Left: CT. Right: PSMA PET, same axial level, 18F-PSMA tracer. Acquired on Siemens Biograph mCT Flow 20.
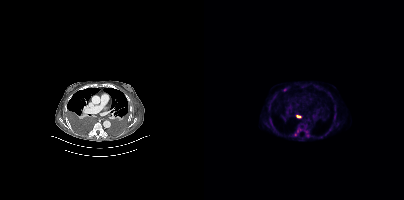
Coordinates are pixels of the whole 404×200 image, on the PET (right) panel. PSMA-avid tumor lesion bounding boxes:
| # | x0 | y0 | x1 | y1 |
|---|---|---|---|---|
| 1 | 294 | 124 | 309 | 137 |
Small PSMA-avid foci (2 to 4 PET voxels across) near (center x, center y): (298, 116); (285, 89).